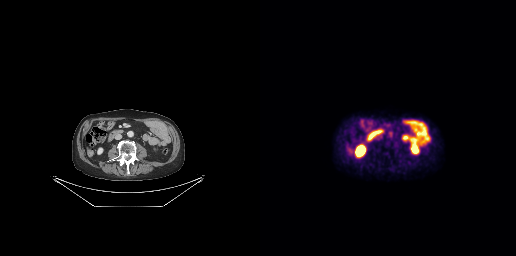
This slice has no annotated PSMA-avid lesion.